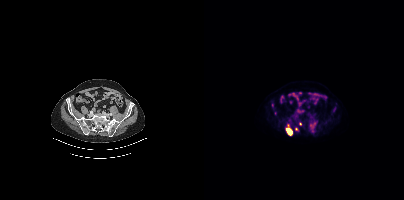
Two-panel axial: CT | PSMA PET, [18F]PSMA-1007 tracer.
Coordinates are pixels of the whole 404×200 image, on the PET (right) panel. PSMA-avid tumor lesion bounding boxes (partial; 2 more foci not listed):
| # | x0 | y0 | x1 | y1 |
|---|---|---|---|---|
| 1 | 286 | 128 | 292 | 135 |
Small PSMA-avid focus (2 to 4 PET voxels across) near (center x, center y): (296, 128).